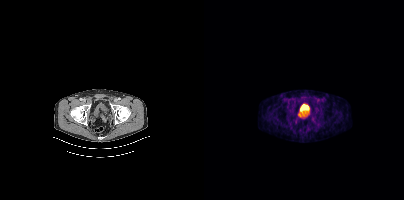
No PSMA-avid tumor lesions on this slice.